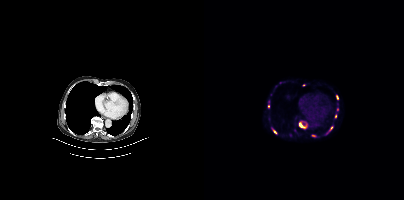
Coordinates are pixels of the whole 404×200 image, on the PET (right) panel. (showing 8 of 9 foci) PSMA-avid tumor lesion bounding boxes (x0, y0)-(x1, y1): (299, 123)-(306, 128); (272, 128)-(276, 133); (329, 126)-(332, 130). Small PSMA-avid foci (2 to 4 PET voxels across) near (center x, center y): (313, 135); (335, 116); (337, 97); (268, 105); (303, 84).